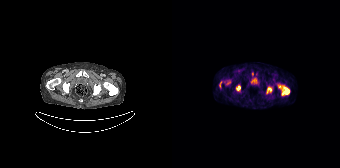
- Two-panel axial: CT | PSMA PET, [68Ga]Ga-PSMA-11 tracer
- PET matrix 168×168, 4.1 mm in-plane voxel size
Findings: Coordinates are pixels of the whole 340×168 image, on the PET (right) panel. (showing 5 of 7 foci) PSMA-avid tumor lesion bounding boxes (x0, y0)-(x1, y1): (278, 85)-(289, 95); (267, 87)-(271, 93); (236, 85)-(240, 90); (219, 82)-(221, 86). Small PSMA-avid focus (2 to 4 PET voxels across) near (center x, center y): (252, 74).